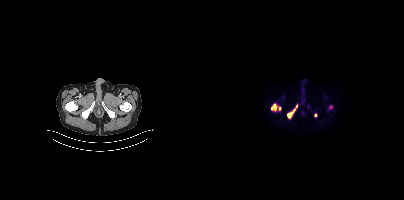
Findings: Coordinates are pixels of the whole 404×200 image, on the PET (right) panel. PSMA-avid tumor lesion bounding boxes (x0, y0)-(x1, y1): (287, 105)-(297, 118); (271, 104)-(277, 111). Small PSMA-avid foci (2 to 4 PET voxels across) near (center x, center y): (330, 106); (316, 114); (280, 108).
- Left: CT. Right: PSMA PET, same axial level, 18F-PSMA tracer
- slice position z = -788 mm